Technique: Left: CT. Right: PSMA PET, same axial level, 18F tracer. acquired on Siemens Biograph mCT Flow 20. PET matrix 200×200, 4.1 mm in-plane voxel size.
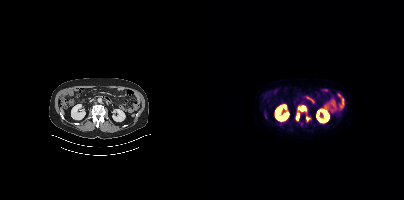
Findings: Coordinates are pixels of the whole 404×200 image, on the PET (right) panel. PSMA-avid tumor lesion bounding boxes (x0,y0,x1,y1): [298,106,306,111] [296,113,299,120]. Small PSMA-avid focus (2 to 4 PET voxels across) near (center x, center y): (307, 118).